Paired axial CT (left) and PSMA PET (right), [18F]PSMA-1007 tracer. PET matrix 200×200, 4.1 mm in-plane voxel size.
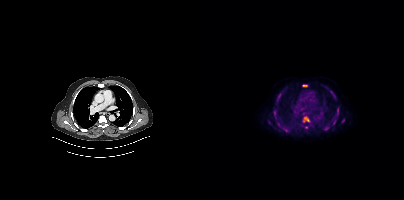
Coordinates are pixels of the whole 404×200 image, on the PET (right) panel. (showing 10 of 12 foci) PSMA-avid tumor lesion bounding boxes (x0, y0)-(x1, y1): (335, 107)-(339, 116); (303, 117)-(309, 121); (278, 124)-(286, 130); (302, 85)-(307, 86); (274, 111)-(275, 117); (333, 120)-(335, 124). Small PSMA-avid foci (2 to 4 PET voxels across) near (center x, center y): (306, 127); (343, 120); (334, 97); (328, 127).